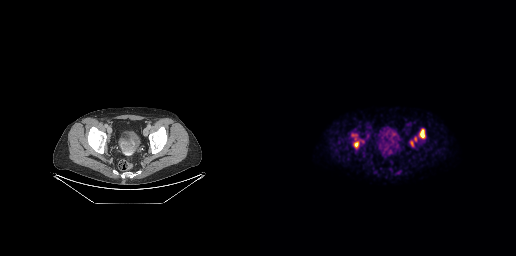
Coordinates are pixels of the whole 516×256 image, on the PET (right) panel. PSMA-avid tumor lesion bounding boxes (x1, y1, x2, y2): x1=351 y1=133 x2=363 y2=149; x1=419 y1=128 x2=425 y2=138; x1=410 y1=141 x2=413 y2=146; x1=414 y1=137 x2=416 y2=141. Left: CT. Right: PSMA PET, same axial level, [18F]PSMA-1007 tracer.